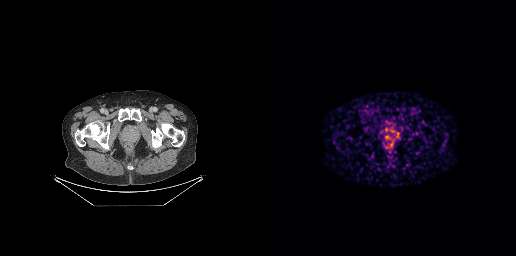
Coordinates are pixels of the whole 516×256 image, on the PET (right) panel. PSMA-avid tumor lesion bounding box (x0, y0)-(x1, y1): (385, 131)-(397, 143).